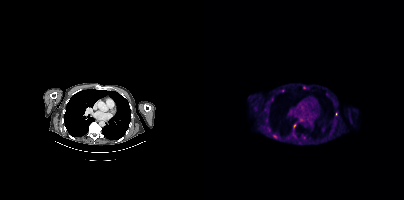
Technique: Two-panel axial: CT | PSMA PET, 18F-PSMA tracer. slice 258 of 403. PET matrix 200×200, 4.1 mm in-plane voxel size.
Findings: Coordinates are pixels of the whole 404×200 image, on the PET (right) panel. (showing 6 of 7 foci) Small PSMA-avid foci (2 to 4 PET voxels across) near (center x, center y): (304, 87) / (272, 99) / (282, 90) / (294, 125) / (305, 137) / (275, 136).